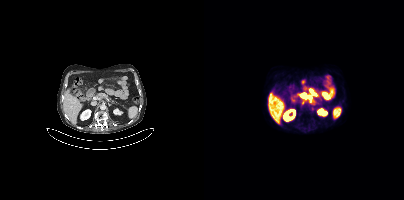
Technique: Left: CT. Right: PSMA PET, same axial level, [18F]PSMA-1007 tracer. slice 198 of 395.
Findings: Coordinates are pixels of the whole 404×200 image, on the PET (right) panel. PSMA-avid tumor lesion bounding boxes (x1, y1, x2, y2): x1=300 y1=93 x2=305 y2=97 | x1=302 y1=100 x2=304 y2=104.